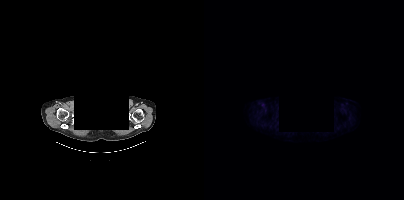
Any black rectangle over the head is a privacy mask, not anatomy.
This slice has no annotated PSMA-avid lesion.